Two-panel axial: CT | PSMA PET, 18F tracer. Slice position z = -1213 mm. PET matrix 200×200, 4.1 mm in-plane voxel size.
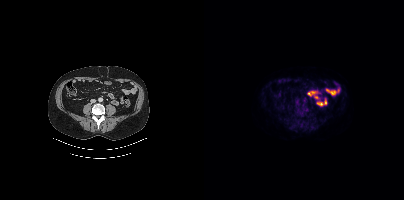
Coordinates are pixels of the whole 404×200 image, on the PET (right) panel. PSMA-avid tumor lesion bounding boxes (x0, y0)-(x1, y1): (302, 107)-(308, 111) / (296, 111)-(303, 115) / (299, 123)-(302, 127). Small PSMA-avid focus (2 to 4 PET voxels across) near (center x, center y): (323, 120).